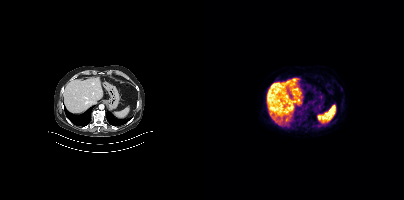
Findings: No tumor lesions annotated on this slice.
Technique: Two-panel axial: CT | PSMA PET, 18F-PSMA tracer.